Left: CT. Right: PSMA PET, same axial level, [18F]PSMA-1007 tracer. Slice position z = -984 mm.
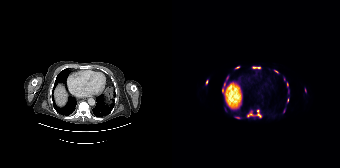
Coordinates are pixels of the whole 340×168 image, on the PET (right) panel. PSMA-avid tumor lesion bounding boxes (partial; 4 more foci not listed):
| # | x0 | y0 | x1 | y1 |
|---|---|---|---|---|
| 1 | 247 | 109 | 261 | 117 |
| 2 | 253 | 67 | 260 | 68 |
| 3 | 222 | 89 | 224 | 93 |
| 4 | 235 | 66 | 239 | 68 |
| 5 | 235 | 117 | 240 | 118 |
| 6 | 274 | 70 | 278 | 72 |
Small PSMA-avid foci (2 to 4 PET voxels across) near (center x, center y): (206, 81); (287, 84); (287, 99); (224, 84).